Paired axial CT (left) and PSMA PET (right), 18F tracer. PET matrix 256×256, 2.7 mm in-plane voxel size.
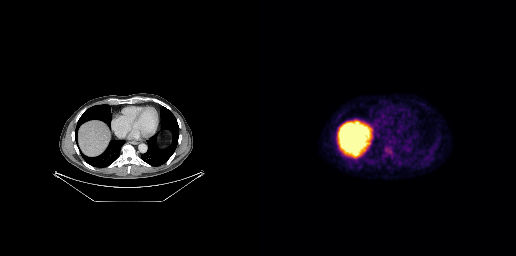
Coordinates are pixels of the whole 516×256 image, on the PET (right) panel. Small PSMA-avid focus (2 to 4 PET voxels across) near (center x, center y): (389, 150).